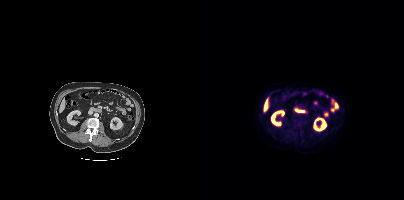
- Two-panel axial: CT | PSMA PET, [18F]PSMA-1007 tracer
- PET matrix 200×200, 4.1 mm in-plane voxel size
Findings: No tumor lesions annotated on this slice.